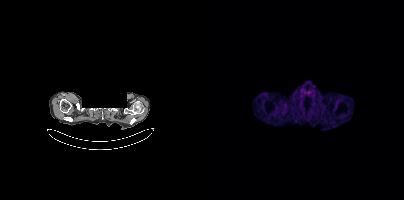
A rectangle over the head was blacked out to remove identifiable facial features. Paired axial CT (left) and PSMA PET (right), [68Ga]Ga-PSMA-11 tracer. Acquired on Siemens Biograph mCT Flow 20. Negative for PSMA-avid disease on this slice.